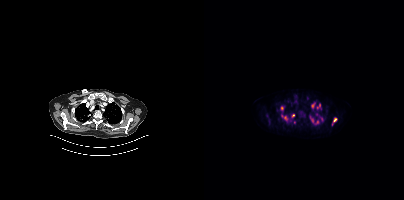
Coordinates are pixels of the whole 404×200 image, on the PET (right) panel. (showing 9 of 12 foci) PSMA-avid tumor lesion bounding boxes (x0, y0)-(x1, y1): (316, 103)-(321, 109); (290, 114)-(294, 121); (311, 103)-(315, 107). Small PSMA-avid foci (2 to 4 PET voxels across) near (center x, center y): (285, 118); (334, 119); (282, 108); (312, 120); (317, 122); (294, 122).